Left: CT. Right: PSMA PET, same axial level, 68Ga tracer.
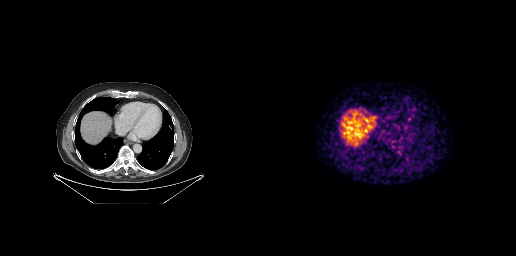
This slice has no annotated PSMA-avid lesion.